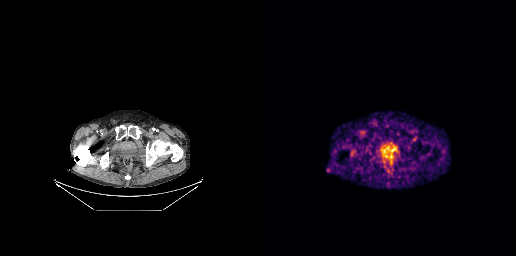
Coordinates are pixels of the whole 516×256 image, on the PET (right) panel. PSMA-avid tumor lesion bounding box (x1, y1, x2, y2): x1=381 y1=150 x2=389 y2=160.